- Paired axial CT (left) and PSMA PET (right), [68Ga]Ga-PSMA-11 tracer
- slice position z = -369 mm
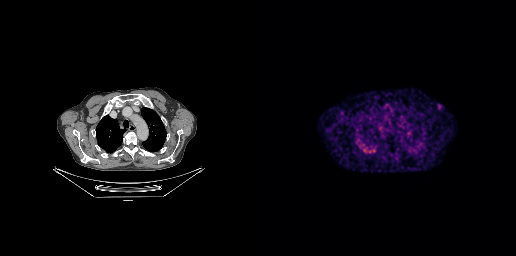
Findings: No tumor lesions annotated on this slice.